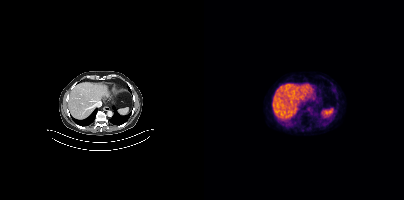
No PSMA-avid tumor lesions on this slice.